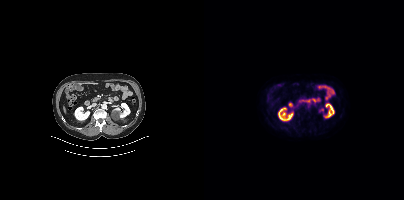
This slice has no annotated PSMA-avid lesion.